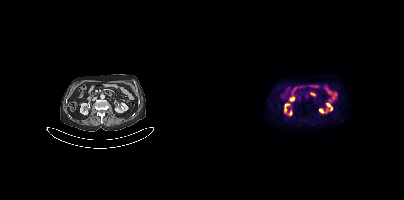
{"modality":"PSMA PET/CT","view":"axial","tracer":"18F-PSMA","image_size":[404,200],"boxes_on":"pet_panel","coord_format":"x0,y0,x1,y1","psma_avid_lesions":false}